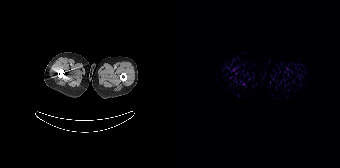
Negative for PSMA-avid disease on this slice. Paired axial CT (left) and PSMA PET (right), 18F-PSMA tracer. Acquired on Siemens Biograph 64-4R TruePoint.